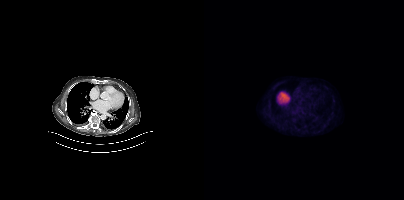
modality: PSMA PET/CT | tracer: 18F | view: axial | PET matrix: 200×200
This slice has no annotated PSMA-avid lesion.